Left: CT. Right: PSMA PET, same axial level, [18F]PSMA-1007 tracer. PET matrix 200×200, 4.1 mm in-plane voxel size.
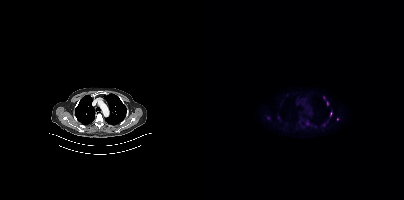
Coordinates are pixels of the whole 404×200 image, on the PET (right) panel. (showing 1 of 3 foci) Small PSMA-avid focus (2 to 4 PET voxels across) near (center x, center y): (337, 119).